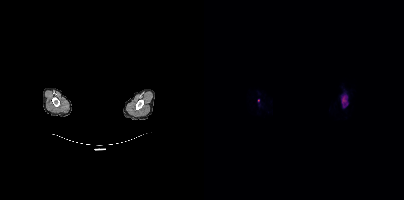
Coordinates are pixels of the whole 404×200 image, on the PET (right) panel. PSMA-avid tumor lesion bounding box (x0, y0)-(x1, y1): (341, 95)-(348, 107). Small PSMA-avid focus (2 to 4 PET voxels across) near (center x, center y): (258, 100).
Any black rectangle over the head is a privacy mask, not anatomy.